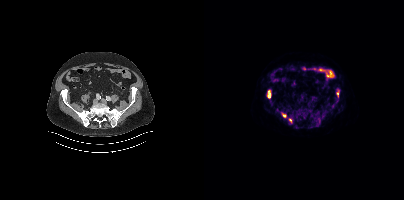
modality: PSMA PET/CT | tracer: 18F-PSMA | view: axial
Coordinates are pixels of the whole 404×200 image, on the PET (right) panel. PSMA-avid tumor lesion bounding box (x0, y0)-(x1, y1): (289, 118)-(291, 122). Small PSMA-avid foci (2 to 4 PET voxels across) near (center x, center y): (269, 95) | (283, 114) | (337, 92).